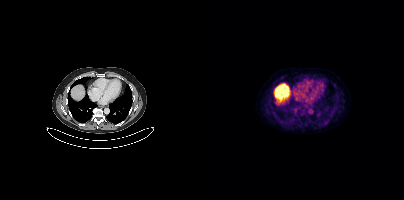
Left: CT. Right: PSMA PET, same axial level, [18F]PSMA-1007 tracer. Acquired on Siemens Biograph mCT Flow 20. This slice has no annotated PSMA-avid lesion.